Paired axial CT (left) and PSMA PET (right), [18F]PSMA-1007 tracer. Slice 200 of 385. PET matrix 200×200, 4.1 mm in-plane voxel size.
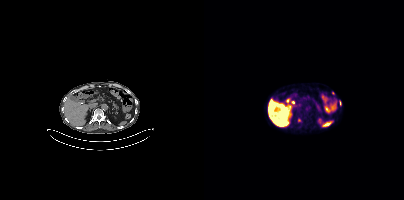
Coordinates are pixels of the whole 404×200 image, on the PET (right) panel. (showing 2 of 3 foci) PSMA-avid tumor lesion bounding box (x0, y0)-(x1, y1): (340, 101)-(341, 105). Small PSMA-avid focus (2 to 4 PET voxels across) near (center x, center y): (299, 120).